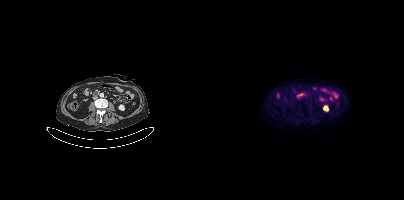
Two-panel axial: CT | PSMA PET, 18F tracer. Slice position z = -1494 mm. Negative for PSMA-avid disease on this slice.